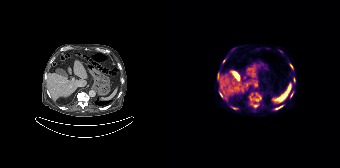
Paired axial CT (left) and PSMA PET (right), [18F]PSMA-1007 tracer. Slice position z = -1264 mm. PET matrix 168×168, 4.1 mm in-plane voxel size. Coordinates are pixels of the whole 340×168 image, on the PET (right) panel. (showing 10 of 11 foci) PSMA-avid tumor lesion bounding boxes (x1, y1, x2, y2): x1=249 y1=94 x2=261 y2=101; x1=250 y1=102 x2=258 y2=107; x1=275 y1=105 x2=282 y2=109; x1=231 y1=107 x2=237 y2=109; x1=217 y1=73 x2=219 y2=79; x1=219 y1=92 x2=222 y2=97; x1=290 y1=64 x2=293 y2=68; x1=290 y1=91 x2=293 y2=97. Small PSMA-avid foci (2 to 4 PET voxels across) near (center x, center y): (280, 51); (224, 61).